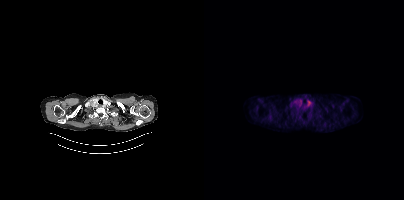
modality: PSMA PET/CT | tracer: 18F | view: axial | PET matrix: 200×200
No PSMA-avid tumor lesions on this slice.